modality: PSMA PET/CT | tracer: 18F-PSMA | view: axial | PET matrix: 200×200
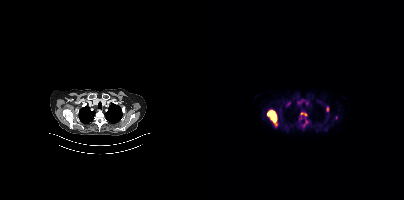
Coordinates are pixels of the whole 404×200 image, on the PET (right) panel. (showing 5 of 6 foci) PSMA-avid tumor lesion bounding boxes (x0, y0)-(x1, y1): (267, 110)-(276, 122) | (300, 112)-(306, 115) | (326, 107)-(328, 111) | (303, 120)-(308, 126) | (274, 124)-(278, 127).